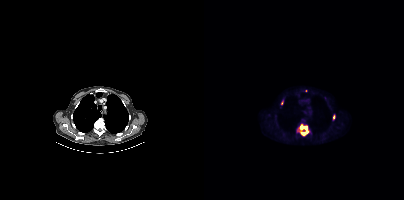
modality: PSMA PET/CT | tracer: 18F | view: axial | PET matrix: 200×200
Coordinates are pixels of the whole 404×200 image, on the PET (right) panel. (showing 3 of 4 foci) PSMA-avid tumor lesion bounding box (x1, y1, x2, y2): x1=299 y1=124 x2=309 y2=135. Small PSMA-avid foci (2 to 4 PET voxels across) near (center x, center y): (282, 102) / (333, 117).